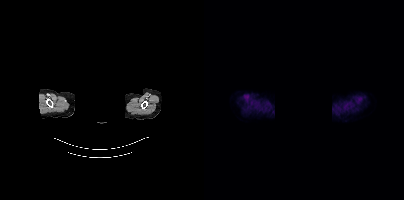
Any black rectangle over the head is a privacy mask, not anatomy. Paired axial CT (left) and PSMA PET (right), 18F-PSMA tracer. Acquired on Siemens Biograph mCT Flow 20. PET matrix 200×200, 4.1 mm in-plane voxel size. No tumor lesions annotated on this slice.